Two-panel axial: CT | PSMA PET, 68Ga-PSMA tracer. Acquired on Siemens Biograph mCT Flow 20.
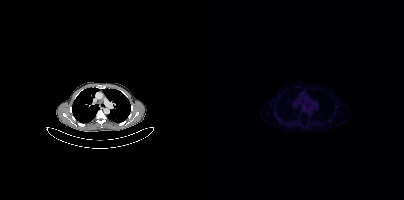
No PSMA-avid tumor lesions on this slice.